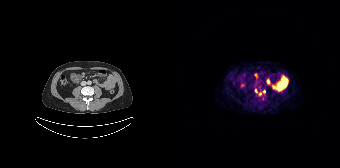
Coordinates are pixels of the whole 340×168 image, on the PET (right) panel. Small PSMA-avid foci (2 to 4 PET voxels across) near (center x, center y): (256, 90) / (264, 91) / (260, 94). Two-panel axial: CT | PSMA PET, [68Ga]Ga-PSMA-11 tracer. Acquired on Siemens Biograph 64-4R TruePoint. Slice 86 of 195. PET matrix 168×168, 4.1 mm in-plane voxel size.